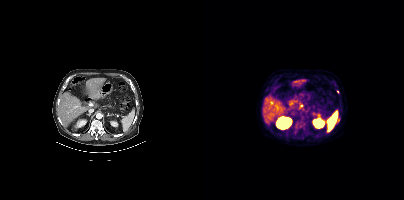
{"modality":"PSMA PET/CT","view":"axial","tracer":"18F-PSMA","image_size":[404,200],"boxes_on":"pet_panel","coord_format":"x0,y0,x1,y1","lesion_bboxes":[[337,119,339,123]],"small_foci_centers":[[337,91]]}